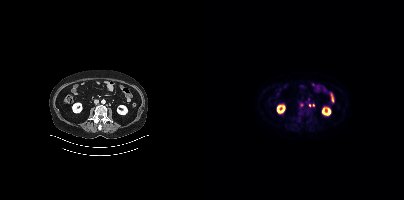
Coordinates are pixels of the whole 404×200 image, on the PET (right) panel. Small PSMA-avid foci (2 to 4 PET voxels across) near (center x, center y): (309, 105) | (313, 104).